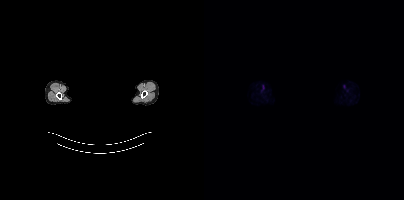
{"modality":"PSMA PET/CT","view":"axial","tracer":"18F-PSMA","image_size":[404,200],"boxes_on":"pet_panel","coord_format":"x0,y0,x1,y1","psma_avid_lesions":false,"deidentification":"facial region redacted"}